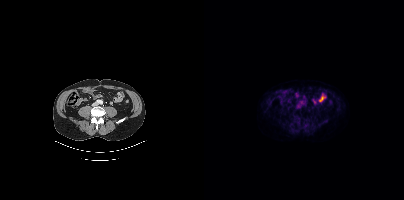
Negative for PSMA-avid disease on this slice.